Technique: Two-panel axial: CT | PSMA PET, 18F tracer. acquired on Siemens Biograph mCT Flow 20. slice position z = -1029 mm.
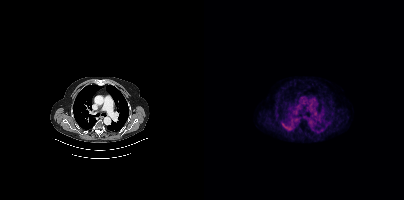
Findings: No tumor lesions annotated on this slice.